- Two-panel axial: CT | PSMA PET, [18F]PSMA-1007 tracer
- slice position z = -1338 mm
- PET matrix 200×200, 4.1 mm in-plane voxel size
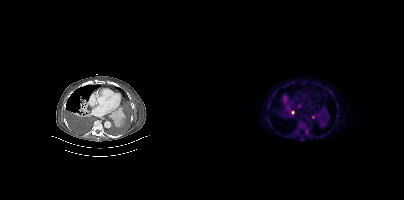
Findings: Coordinates are pixels of the whole 404×200 image, on the PET (right) panel. (showing 7 of 8 foci) PSMA-avid tumor lesion bounding box (x0,y0,x1,y1): [300,123,305,128]. Small PSMA-avid foci (2 to 4 PET voxels across) near (center x, center y): (301, 139); (299, 106); (306, 131); (329, 91); (292, 112); (312, 116).